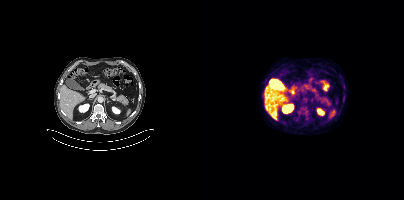
{"modality":"PSMA PET/CT","view":"axial","tracer":"18F-PSMA","image_size":[404,200],"boxes_on":"pet_panel","coord_format":"x0,y0,x1,y1","psma_avid_lesions":false}